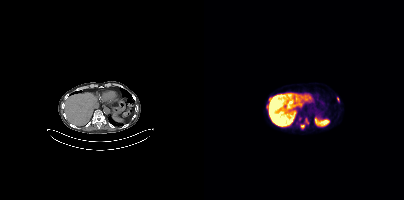
Coordinates are pixels of the whole 404×200 image, on the PET (right) panel. PSMA-avid tumor lesion bounding boxes (partial; 1 more focus not listed):
| # | x0 | y0 | x1 | y1 |
|---|---|---|---|---|
| 1 | 266 | 104 | 268 | 108 |
| 2 | 306 | 118 | 308 | 123 |
| 3 | 337 | 97 | 339 | 101 |
Small PSMA-avid foci (2 to 4 PET voxels across) near (center x, center y): (302, 126); (300, 118).
Left: CT. Right: PSMA PET, same axial level, [18F]PSMA-1007 tracer.